modality: PSMA PET/CT | tracer: 18F | view: axial
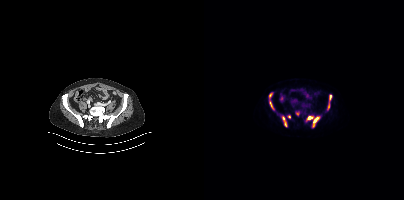
Coordinates are pixels of the whole 404×200 image, on the PET (right) panel. PSMA-avid tumor lesion bounding boxes (x1, y1, x2, y2): x1=313 y1=117 x2=319 y2=126 | x1=282 y1=116 x2=286 y2=126 | x1=307 y1=116 x2=313 y2=119 | x1=269 y1=101 x2=273 y2=109 | x1=329 y1=95 x2=331 y2=99. Small PSMA-avid foci (2 to 4 PET voxels across) near (center x, center y): (297, 113) | (289, 116) | (270, 94) | (328, 106).